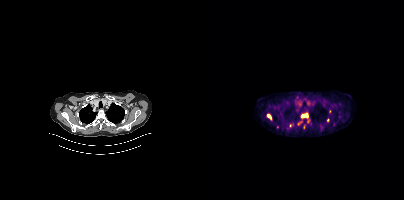
{"image_size":[404,200],"boxes_on":"pet_panel","coord_format":"x0,y0,x1,y1","partial":true,"lesion_bboxes":[[301,113,308,118],[267,114,271,119]],"small_foci_centers":[[328,120],[290,125],[298,123]],"modality":"PSMA PET/CT","view":"axial","tracer":"18F"}